- Paired axial CT (left) and PSMA PET (right), [18F]PSMA-1007 tracer
- acquired on Siemens Biograph mCT Flow 20
- slice 380 of 431
- PET matrix 200×200, 4.1 mm in-plane voxel size
- head region blanked for anonymization (face removed)
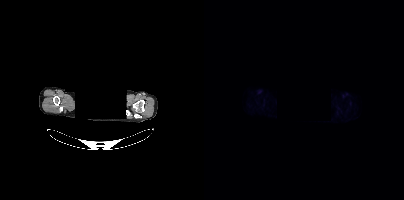
Findings: Negative for PSMA-avid disease on this slice.